- Paired axial CT (left) and PSMA PET (right), 18F tracer
- acquired on Siemens Biograph mCT Flow 20
- PET matrix 200×200, 4.1 mm in-plane voxel size
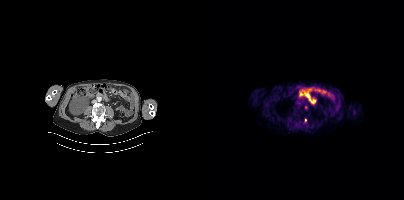
Findings: Coordinates are pixels of the whole 404×200 image, on the PET (right) panel. Small PSMA-avid focus (2 to 4 PET voxels across) near (center x, center y): (305, 119).